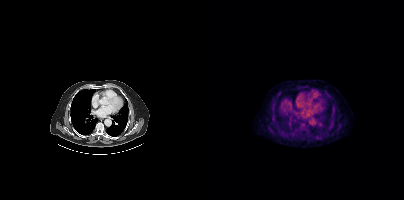
Findings: Negative for PSMA-avid disease on this slice.
Technique: Paired axial CT (left) and PSMA PET (right), 18F tracer. slice 291 of 415.